modality: PSMA PET/CT | tracer: 18F-PSMA | view: axial | PET matrix: 168×168
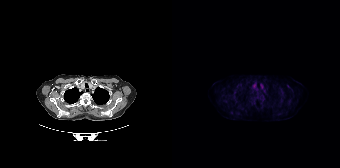
No PSMA-avid tumor lesions on this slice.